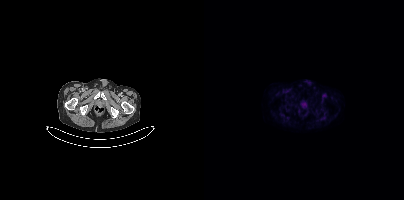
No tumor lesions annotated on this slice.